Paired axial CT (left) and PSMA PET (right), 18F-PSMA tracer. Acquired on Siemens Biograph 64-4R TruePoint. PET matrix 168×168, 4.1 mm in-plane voxel size.
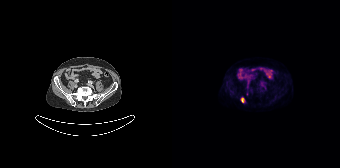
Coordinates are pixels of the whole 340×168 image, on the PET (right) panel. PSMA-avid tumor lesion bounding boxes (partial; 1 more focus not listed):
| # | x0 | y0 | x1 | y1 |
|---|---|---|---|---|
| 1 | 241 | 97 | 244 | 102 |